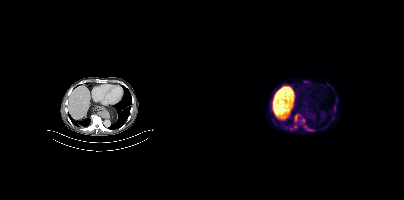
Coordinates are pixels of the whole 404×200 image, on the PET (right) panel. PSMA-avid tumor lesion bounding boxes (partial; 1 more focus not listed):
| # | x0 | y0 | x1 | y1 |
|---|---|---|---|---|
| 1 | 304 | 126 | 314 | 131 |
| 2 | 295 | 114 | 298 | 121 |
| 3 | 333 | 105 | 335 | 110 |
Small PSMA-avid foci (2 to 4 PET voxels across) near (center x, center y): (303, 120); (295, 126); (333, 117).
Paired axial CT (left) and PSMA PET (right), [18F]PSMA-1007 tracer. Slice position z = 302 mm. PET matrix 200×200, 4.1 mm in-plane voxel size.